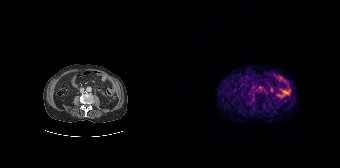
Two-panel axial: CT | PSMA PET, [68Ga]Ga-PSMA-11 tracer. Acquired on Siemens Biograph 64-4R TruePoint. Slice position z = -350 mm. PET matrix 168×168, 4.1 mm in-plane voxel size. No PSMA-avid tumor lesions on this slice.